modality: PSMA PET/CT | tracer: 18F | view: axial
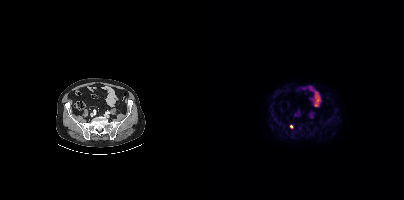
Coordinates are pixels of the whole 404×200 image, on the PET (right) panel. Small PSMA-avid focus (2 to 4 PET voxels across) near (center x, center y): (291, 126).